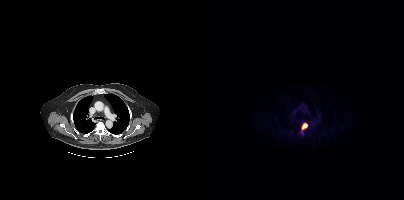
Coordinates are pixels of the whole 404×200 image, on the PET (right) panel. PSMA-avid tumor lesion bounding box (x0, y0)-(x1, y1): (301, 123)-(307, 130). Small PSMA-avid focus (2 to 4 PET voxels across) near (center x, center y): (300, 132).